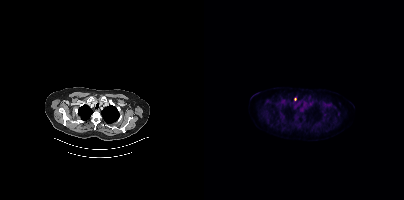
modality: PSMA PET/CT | tracer: 18F | view: axial
Coordinates are pixels of the whole 404×200 image, on the PET (right) panel. Small PSMA-avid focus (2 to 4 PET voxels across) near (center x, center y): (295, 99).